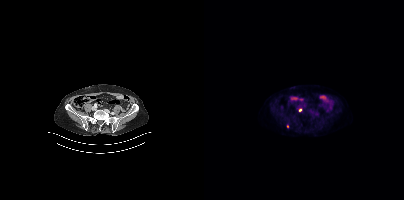
{"modality":"PSMA PET/CT","view":"axial","tracer":"18F-PSMA","image_size":[404,200],"boxes_on":"pet_panel","coord_format":"x0,y0,x1,y1","lesion_bboxes":[],"small_foci_centers":[[300,109],[287,125]]}